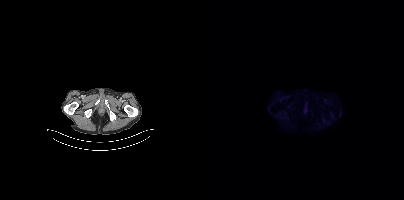
No tumor lesions annotated on this slice.